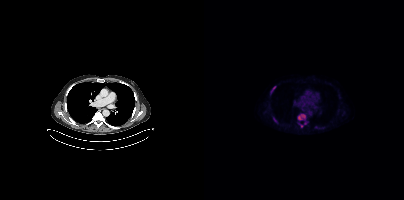
Coordinates are pixels of the whole 404×200 image, on the PET (right) panel. PSMA-avid tumor lesion bounding boxes (x0,y0,x1,y1): [298,114,305,120], [271,86,276,93], [316,126,324,128], [273,117,276,122]. Small PSMA-avid foci (2 to 4 PET voxels across) near (center x, center y): (301, 126), (305, 123).